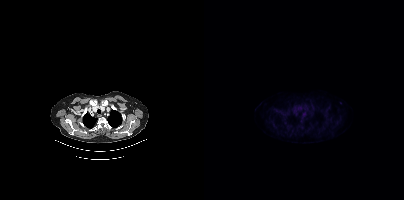
{"modality":"PSMA PET/CT","view":"axial","tracer":"[18F]PSMA-1007","image_size":[404,200],"boxes_on":"pet_panel","coord_format":"x0,y0,x1,y1","psma_avid_lesions":false}